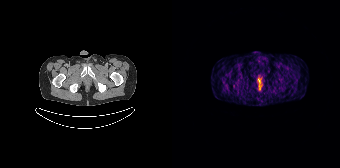
{"modality":"PSMA PET/CT","view":"axial","tracer":"68Ga","image_size":[340,168],"boxes_on":"pet_panel","coord_format":"x0,y0,x1,y1","lesion_bboxes":[],"small_foci_centers":[[258,80]]}